Privacy masking over the head, with the pixels inside a rectangle set to black. Left: CT. Right: PSMA PET, same axial level, 68Ga tracer. Slice position z = -143 mm. PET matrix 168×168, 4.1 mm in-plane voxel size.
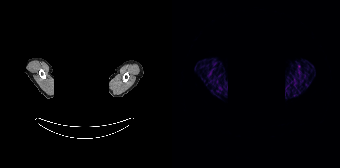
No tumor lesions annotated on this slice.